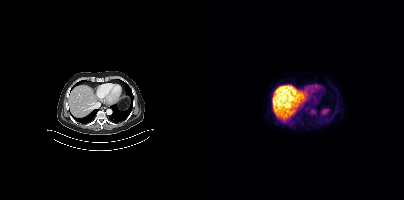
modality: PSMA PET/CT | tracer: [18F]PSMA-1007 | view: axial
Negative for PSMA-avid disease on this slice.